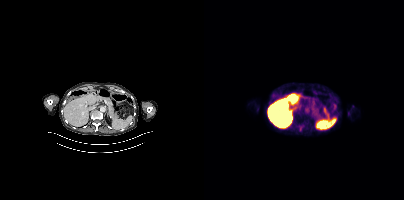
{"modality":"PSMA PET/CT","view":"axial","tracer":"18F-PSMA","image_size":[404,200],"boxes_on":"pet_panel","coord_format":"x0,y0,x1,y1","psma_avid_lesions":false}